Left: CT. Right: PSMA PET, same axial level, 18F tracer. Acquired on Siemens Biograph 64-4R TruePoint.
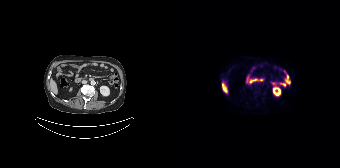
This slice has no annotated PSMA-avid lesion.